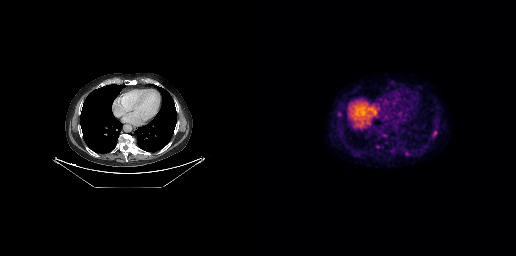
Coordinates are pixels of the whole 516×256 image, on the PET (right) panel. PSMA-avid tumor lesion bounding boxes (x0,y0,x1,y1): [433,131,437,136] [338,112,341,116] [376,145,380,148]. Small PSMA-avid focus (2 to 4 PET voxels across) near (center x, center y): (384, 135).